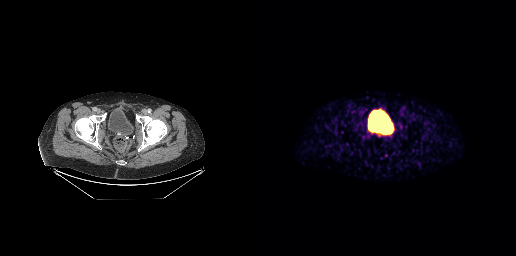
{"modality":"PSMA PET/CT","view":"axial","tracer":"68Ga-PSMA","image_size":[516,256],"boxes_on":"pet_panel","coord_format":"x0,y0,x1,y1","psma_avid_lesions":false}